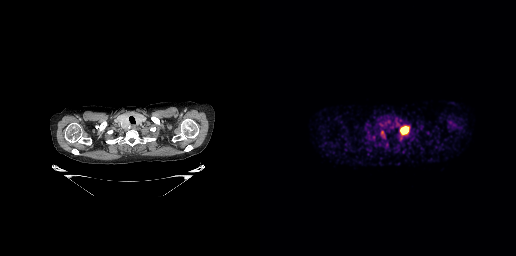
- Left: CT. Right: PSMA PET, same axial level, 68Ga tracer
- acquired on GE Discovery 690
- PET matrix 256×256, 2.7 mm in-plane voxel size
Findings: Coordinates are pixels of the whole 516×256 image, on the PET (right) panel. PSMA-avid tumor lesion bounding box (x0,y0,x1,y1): [400,125,409,135].